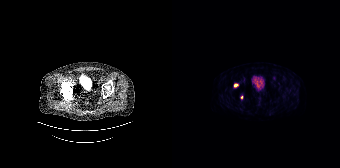
{"modality":"PSMA PET/CT","view":"axial","tracer":"18F","image_size":[340,168],"boxes_on":"pet_panel","coord_format":"x0,y0,x1,y1","lesion_bboxes":[[234,83,238,87]],"small_foci_centers":[[241,97]]}